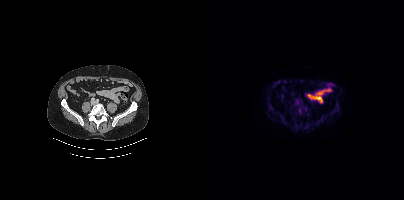
Coordinates are pixels of the whole 404×200 image, on the PET (right) panel. PSMA-avid tumor lesion bounding boxes:
| # | x0 | y0 | x1 | y1 |
|---|---|---|---|---|
| 1 | 296 | 101 | 306 | 113 |
| 2 | 266 | 98 | 271 | 108 |
| 3 | 333 | 108 | 336 | 112 |
Small PSMA-avid foci (2 to 4 PET voxels across) near (center x, center y): (337, 105); (282, 118); (329, 112); (295, 119); (272, 109); (326, 116).
Left: CT. Right: PSMA PET, same axial level, 18F tracer. Acquired on Siemens Biograph mCT Flow 20. Slice 162 of 464. PET matrix 200×200, 4.1 mm in-plane voxel size.